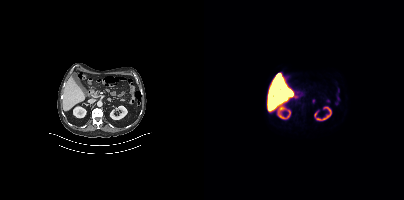
{"modality":"PSMA PET/CT","view":"axial","tracer":"18F-PSMA","image_size":[404,200],"boxes_on":"pet_panel","coord_format":"x0,y0,x1,y1","psma_avid_lesions":false}